- Left: CT. Right: PSMA PET, same axial level, 68Ga tracer
- slice position z = -450 mm
- PET matrix 168×168, 4.1 mm in-plane voxel size
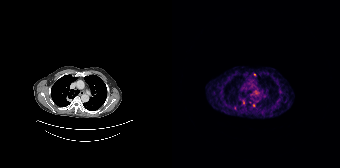
Findings: Coordinates are pixels of the whole 340×168 image, on the PET (right) panel. Small PSMA-avid focus (2 to 4 PET voxels across) near (center x, center y): (243, 102).